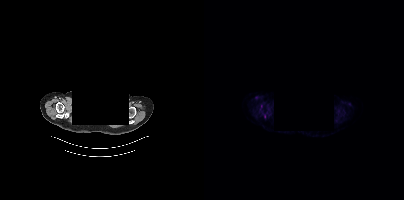
Face de-identified by blanking a block of the head. Two-panel axial: CT | PSMA PET, 18F tracer. Acquired on Siemens Biograph mCT Flow 20.
Coordinates are pixels of the whole 404×200 image, on the PET (right) panel. PSMA-avid tumor lesion bounding boxes (partial; 1 more focus not listed):
| # | x0 | y0 | x1 | y1 |
|---|---|---|---|---|
| 1 | 264 | 114 | 265 | 118 |